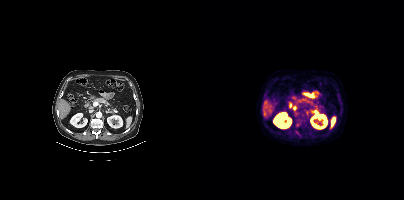
{"modality":"PSMA PET/CT","view":"axial","tracer":"18F-PSMA","image_size":[404,200],"boxes_on":"pet_panel","coord_format":"x0,y0,x1,y1","lesion_bboxes":[],"small_foci_centers":[[296,113],[297,125],[295,131]]}